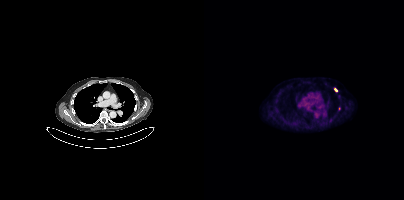
{"modality":"PSMA PET/CT","view":"axial","tracer":"18F-PSMA","image_size":[404,200],"boxes_on":"pet_panel","coord_format":"x0,y0,x1,y1","lesion_bboxes":[],"small_foci_centers":[[335,90]]}